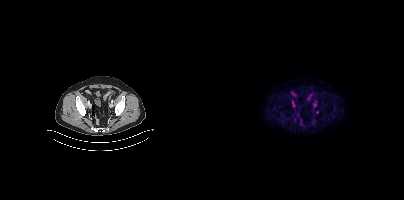
Left: CT. Right: PSMA PET, same axial level, [18F]PSMA-1007 tracer. Acquired on Siemens Biograph mCT Flow 20. Slice position z = -1642 mm.
Coordinates are pixels of the whole 404×200 image, on the PET (right) panel. PSMA-avid tumor lesion bounding boxes (partial; 1 more focus not listed):
| # | x0 | y0 | x1 | y1 |
|---|---|---|---|---|
| 1 | 283 | 116 | 291 | 120 |
Small PSMA-avid focus (2 to 4 PET voxels across) near (center x, center y): (295, 120).